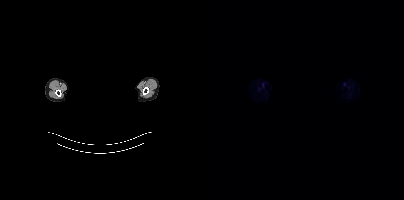
- Left: CT. Right: PSMA PET, same axial level, [18F]PSMA-1007 tracer
- PET matrix 200×200, 4.1 mm in-plane voxel size
- de-identified by setting a box covering the face to black before release
Findings: No PSMA-avid tumor lesions on this slice.